Paired axial CT (left) and PSMA PET (right), 18F-PSMA tracer. Acquired on Siemens Biograph mCT Flow 20. Slice position z = -956 mm. PET matrix 200×200, 4.1 mm in-plane voxel size.
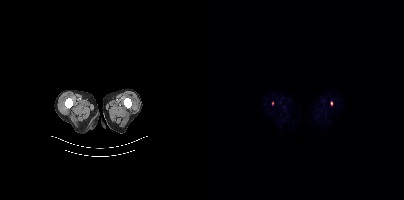
Coordinates are pixels of the whole 404×200 image, on the PET (right) panel. PSMA-avid tumor lesion bounding box (x0,y0,x1,y1): [330,101,332,105]. Small PSMA-avid focus (2 to 4 PET voxels across) near (center x, center y): (272, 103).